Technique: Left: CT. Right: PSMA PET, same axial level, 18F tracer. slice position z = -1038 mm. PET matrix 200×200, 4.1 mm in-plane voxel size.
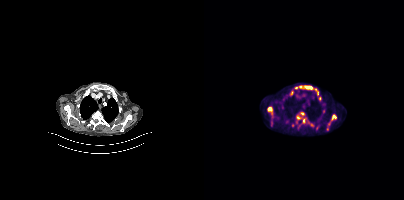
Findings: Coordinates are pixels of the whole 404×200 image, on the PET (right) panel. (showing 9 of 10 foci) PSMA-avid tumor lesion bounding boxes (x0, y0)-(x1, y1): (299, 85)-(312, 89) | (296, 115)-(306, 123) | (267, 106)-(272, 115) | (270, 118)-(275, 126) | (326, 123)-(330, 130) | (300, 112)-(304, 115) | (287, 91)-(293, 96) | (315, 89)-(318, 94). Small PSMA-avid focus (2 to 4 PET voxels across) near (center x, center y): (293, 125).